Two-panel axial: CT | PSMA PET, [18F]PSMA-1007 tracer. Acquired on Siemens Biograph mCT Flow 20. PET matrix 200×200, 4.1 mm in-plane voxel size.
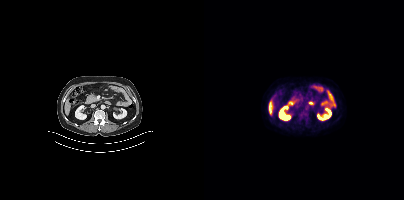
No tumor lesions annotated on this slice.